- Left: CT. Right: PSMA PET, same axial level, [18F]PSMA-1007 tracer
- acquired on Siemens Biograph mCT Flow 20
- slice 112 of 425
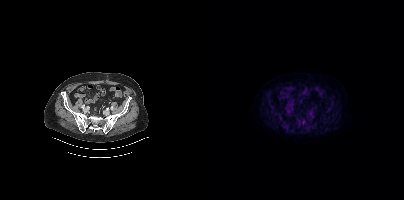
Findings: Coordinates are pixels of the whole 404×200 image, on the PET (right) panel. Small PSMA-avid focus (2 to 4 PET voxels across) near (center x, center y): (303, 122).